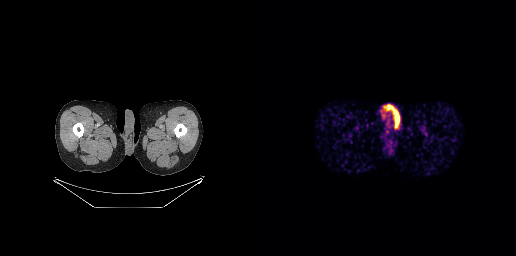
No PSMA-avid tumor lesions on this slice.
modality: PSMA PET/CT | tracer: 68Ga | view: axial | PET matrix: 256×256